Two-panel axial: CT | PSMA PET, [68Ga]Ga-PSMA-11 tracer. Acquired on Siemens Biograph mCT Flow 20. Slice position z = -597 mm. PET matrix 200×200, 4.1 mm in-plane voxel size.
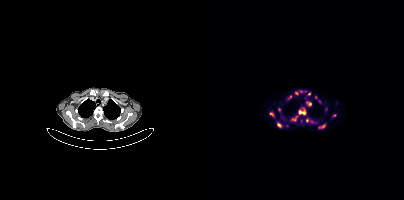
Coordinates are pixels of the whole 404×200 image, on the PET (right) panel. (showing 13 of 16 foci) PSMA-avid tumor lesion bounding boxes (x0,y0,x1,y1): [299,110,305,114]; [292,116,296,120]; [277,123,281,127]; [269,112,274,115]; [319,125,325,128]; [288,95,291,99]. Small PSMA-avid foci (2 to 4 PET voxels across) near (center x, center y): (279, 109); (310, 103); (309, 93); (296, 93); (315, 97); (334, 115); (306, 120).